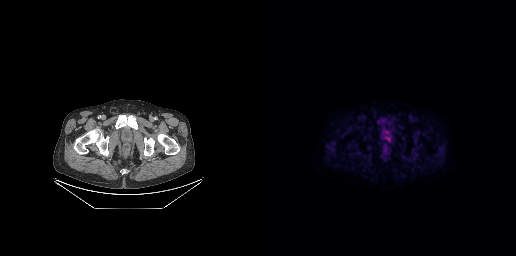
Technique: Left: CT. Right: PSMA PET, same axial level, 18F tracer. PET matrix 256×256, 2.7 mm in-plane voxel size.
Findings: Coordinates are pixels of the whole 516×256 image, on the PET (right) panel. Small PSMA-avid focus (2 to 4 PET voxels across) near (center x, center y): (388, 139).